Technique: Left: CT. Right: PSMA PET, same axial level, 18F-PSMA tracer. acquired on Siemens Biograph mCT Flow 20. PET matrix 200×200, 4.1 mm in-plane voxel size.
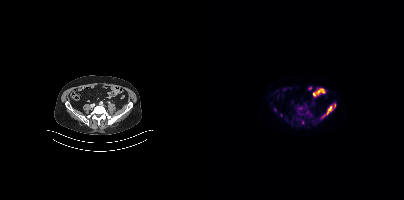
Findings: Coordinates are pixels of the whole 404×200 image, on the PET (right) panel. (showing 2 of 7 foci) PSMA-avid tumor lesion bounding box (x1, y1, x2, y2): x1=322 y1=104 x2=335 y2=117. Small PSMA-avid focus (2 to 4 PET voxels across) near (center x, center y): (300, 108).